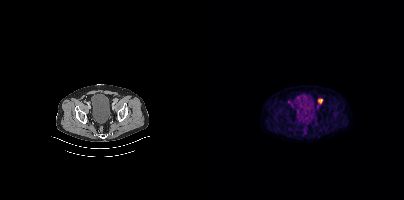
{"modality":"PSMA PET/CT","view":"axial","tracer":"18F","image_size":[404,200],"boxes_on":"pet_panel","coord_format":"x0,y0,x1,y1","lesion_bboxes":[[318,98,322,104]]}